Paired axial CT (left) and PSMA PET (right), 18F-PSMA tracer. Acquired on Siemens Biograph mCT Flow 20. Slice position z = -331 mm. PET matrix 200×200, 4.1 mm in-plane voxel size.
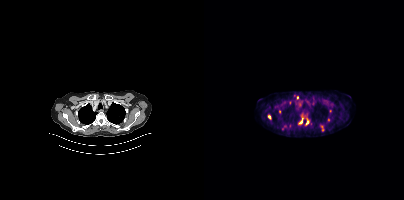
Coordinates are pixels of the whole 404×200 image, on the PET (right) panel. (showing 6 of 7 foci) PSMA-avid tumor lesion bounding boxes (x0, y0)-(x1, y1): (320, 125)-(324, 131) | (298, 117)-(303, 124) | (306, 119)-(309, 124). Small PSMA-avid foci (2 to 4 PET voxels across) near (center x, center y): (269, 117) | (297, 97) | (328, 119).